- a rectangle over the head was blacked out to remove identifiable facial features
- Left: CT. Right: PSMA PET, same axial level, 18F-PSMA tracer
- acquired on Siemens Biograph mCT Flow 20
- slice position z = -402 mm
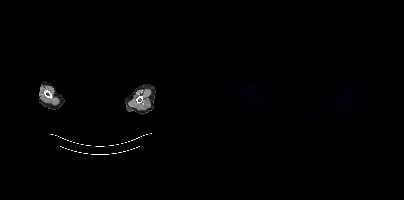
Findings: No PSMA-avid tumor lesions on this slice.